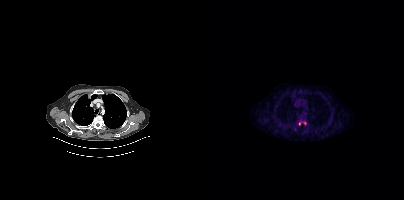
{"image_size":[404,200],"boxes_on":"pet_panel","coord_format":"x0,y0,x1,y1","lesion_bboxes":[],"small_foci_centers":[[299,123],[304,123]],"modality":"PSMA PET/CT","view":"axial","tracer":"18F-PSMA"}